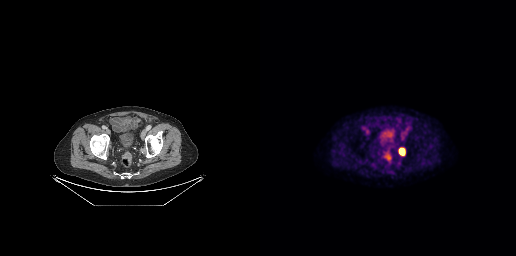
Technique: Left: CT. Right: PSMA PET, same axial level, 18F tracer. slice position z = -642 mm. PET matrix 256×256, 2.7 mm in-plane voxel size.
Findings: Coordinates are pixels of the whole 516×256 image, on the PET (right) panel. PSMA-avid tumor lesion bounding box (x0,y0,x1,y1): [399,148,404,154].